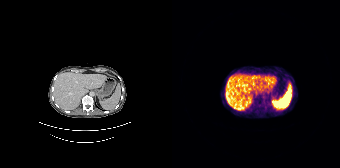
No PSMA-avid tumor lesions on this slice.